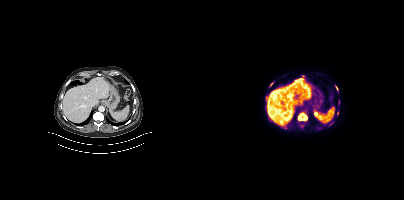
Findings: Coordinates are pixels of the whole 404×200 image, on the PET (right) panel. (showing 5 of 6 foci) PSMA-avid tumor lesion bounding box (x0, y0)-(x1, y1): (298, 113)-(307, 120). Small PSMA-avid foci (2 to 4 PET voxels across) near (center x, center y): (271, 84); (337, 113); (330, 124); (336, 88).
Technique: Left: CT. Right: PSMA PET, same axial level, [18F]PSMA-1007 tracer. acquired on Siemens Biograph mCT Flow 20. slice 236 of 429. PET matrix 200×200, 4.1 mm in-plane voxel size.